Technique: Left: CT. Right: PSMA PET, same axial level, 18F-PSMA tracer. slice position z = -908 mm.
Note: Privacy masking, with the pixels inside a rectangle set to black.
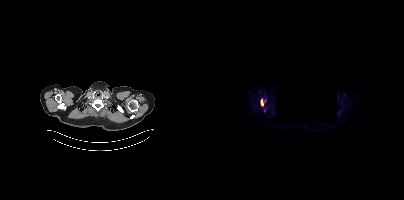
Findings: Coordinates are pixels of the whole 404×200 image, on the PET (right) panel. (showing 1 of 2 foci) PSMA-avid tumor lesion bounding box (x0, y0)-(x1, y1): (260, 98)-(265, 106).